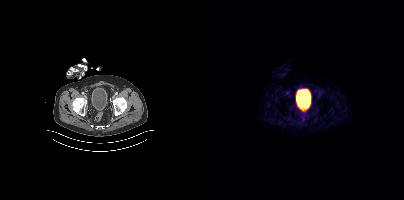
{"modality":"PSMA PET/CT","view":"axial","tracer":"68Ga","image_size":[404,200],"boxes_on":"pet_panel","coord_format":"x0,y0,x1,y1","psma_avid_lesions":false}